- Paired axial CT (left) and PSMA PET (right), 68Ga tracer
- slice 101 of 263
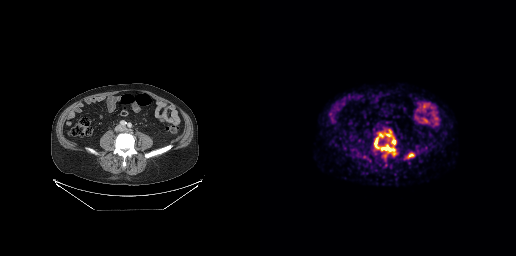
Findings: Coordinates are pixels of the whole 516×256 image, on the PET (right) panel. PSMA-avid tumor lesion bounding boxes (x0,y0,x1,y1): [374,133,395,155] [408,153,413,157].